Paired axial CT (left) and PSMA PET (right), 68Ga tracer. Acquired on GE Discovery 690.
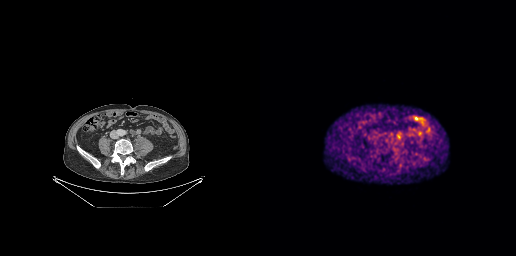
This slice has no annotated PSMA-avid lesion.